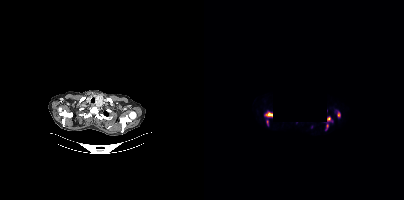
Coordinates are pixels of the whole 404×200 image, on the PET (right) panel. PSMA-avid tumor lesion bounding boxes (x0,y0,x1,y1): [264,111,272,117], [327,117,330,121], [337,112,340,116], [266,119,268,124], [326,124,328,129].
de-identification: region redacted | modality: PSMA PET/CT | tracer: [18F]PSMA-1007 | view: axial | PET matrix: 200×200